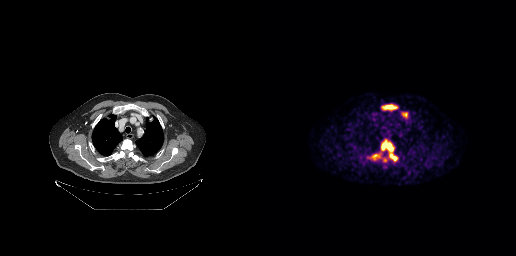
Technique: Left: CT. Right: PSMA PET, same axial level, 68Ga-PSMA tracer. acquired on GE Discovery 690. slice 209 of 263. PET matrix 256×256, 2.7 mm in-plane voxel size.
Findings: Coordinates are pixels of the whole 516×256 image, on the PET (right) panel. PSMA-avid tumor lesion bounding boxes (x1, y1, x2, y2): x1=368 y1=139 x2=398 y2=161 / x1=381 y1=104 x2=397 y2=110 / x1=402 y1=112 x2=407 y2=117 / x1=383 y1=158 x2=387 y2=161.